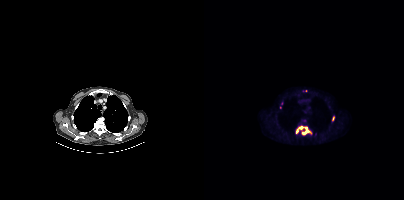
modality: PSMA PET/CT | tracer: 18F | view: axial | PET matrix: 200×200
Coordinates are pixels of the whole 404×200 image, on the PET (right) panel. (showing 3 of 4 foci) PSMA-avid tumor lesion bounding box (x0, y0)-(x1, y1): (296, 126)-(311, 135). Small PSMA-avid foci (2 to 4 PET voxels across) near (center x, center y): (332, 118) | (280, 107).